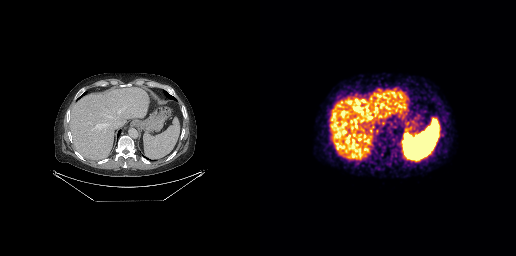
Negative for PSMA-avid disease on this slice. Two-panel axial: CT | PSMA PET, 68Ga-PSMA tracer. Acquired on GE Discovery 690.